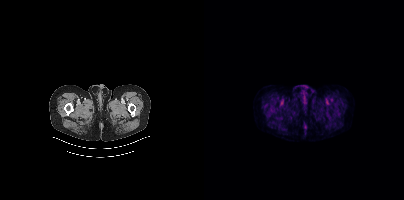
Two-panel axial: CT | PSMA PET, 18F-PSMA tracer. No PSMA-avid tumor lesions on this slice.